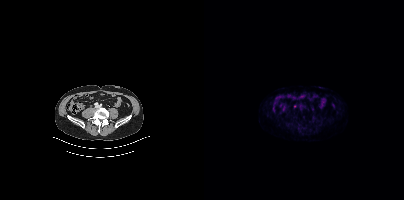
No tumor lesions annotated on this slice.
modality: PSMA PET/CT | tracer: 68Ga-PSMA | view: axial | PET matrix: 200×200